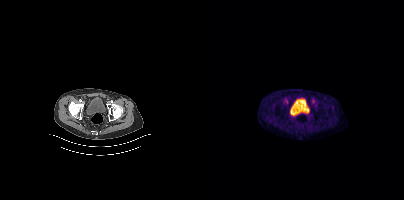
Technique: Paired axial CT (left) and PSMA PET (right), 18F tracer. slice position z = -1512 mm.
Findings: Negative for PSMA-avid disease on this slice.